modality: PSMA PET/CT | tracer: 18F | view: axial | PET matrix: 200×200
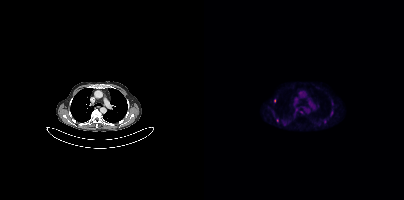
Coordinates are pixels of the whole 404×200 image, on the PET (right) panel. Small PSMA-avid foci (2 to 4 PET voxels across) near (center x, center y): (277, 120) | (274, 100).